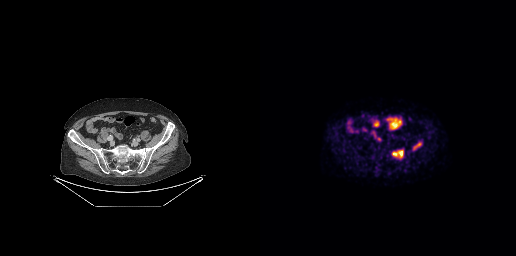
{"modality":"PSMA PET/CT","view":"axial","tracer":"[18F]PSMA-1007","image_size":[516,256],"boxes_on":"pet_panel","coord_format":"x0,y0,x1,y1","lesion_bboxes":[[392,149,403,159],[413,142,421,150]]}